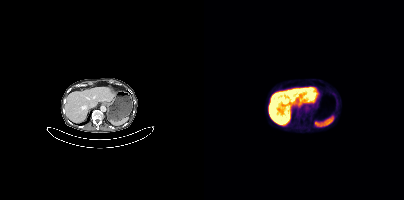
modality: PSMA PET/CT | tracer: [18F]PSMA-1007 | view: axial | PET matrix: 200×200
Negative for PSMA-avid disease on this slice.